modality: PSMA PET/CT | tracer: [18F]PSMA-1007 | view: axial | PET matrix: 200×200
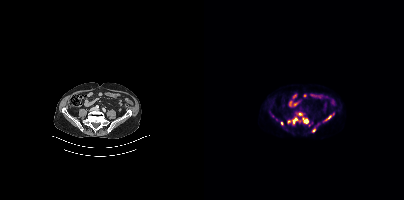
Coordinates are pixels of the whole 404×200 image, on the PET (right) panel. (showing 7 of 9 foci) PSMA-avid tumor lesion bounding boxes (x0,y0,x1,y1): [327,113,334,119] [304,119,308,123] [293,118,297,123]. Small PSMA-avid foci (2 to 4 PET voxels across) near (center x, center y): (313, 130) (281, 123) (276, 119) (288, 121).